Left: CT. Right: PSMA PET, same axial level, [18F]PSMA-1007 tracer. Acquired on Siemens Biograph mCT Flow 20.
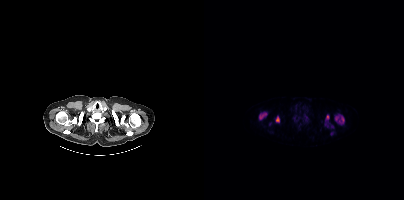
Coordinates are pixels of the whole 404×200 image, on the PET (right) panel. PSMA-avid tumor lesion bounding boxes (partial; 1 more focus not listed):
| # | x0 | y0 | x1 | y1 |
|---|---|---|---|---|
| 1 | 335 | 114 | 344 | 124 |
| 2 | 259 | 112 | 266 | 119 |
| 3 | 325 | 115 | 329 | 120 |
| 4 | 276 | 117 | 279 | 122 |